Paired axial CT (left) and PSMA PET (right), 18F tracer. PET matrix 200×200, 4.1 mm in-plane voxel size.
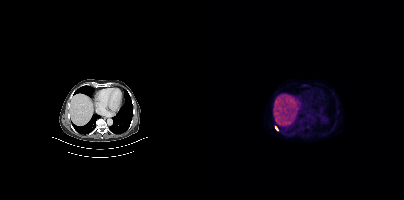
Coordinates are pixels of the whole 404×200 image, on the PET (right) panel. PSMA-avid tumor lesion bounding box (x1, y1, x2, y2): x1=275 y1=126 x2=278 y2=130.